Technique: Left: CT. Right: PSMA PET, same axial level, 18F-PSMA tracer. slice position z = -188 mm.
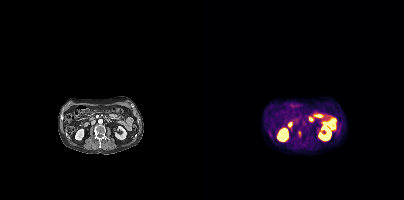
Findings: Coordinates are pixels of the whole 404×200 image, on the PET (right) panel. PSMA-avid tumor lesion bounding box (x0, y0)-(x1, y1): (298, 131)-(301, 136).